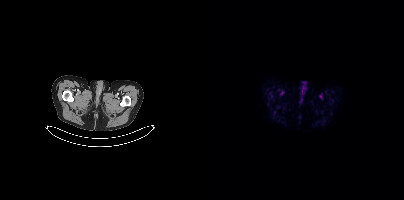
{"modality":"PSMA PET/CT","view":"axial","tracer":"18F","image_size":[404,200],"boxes_on":"pet_panel","coord_format":"x0,y0,x1,y1","psma_avid_lesions":false}